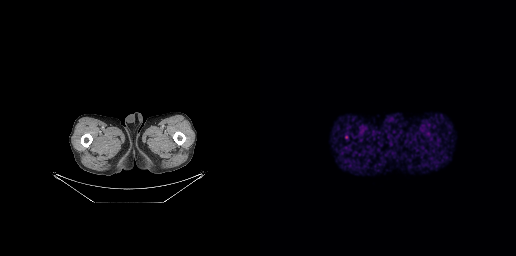
Coordinates are pixels of the whole 516×256 image, on the PET (right) panel. Small PSMA-avid focus (2 to 4 PET voxels across) near (center x, center y): (346, 136).